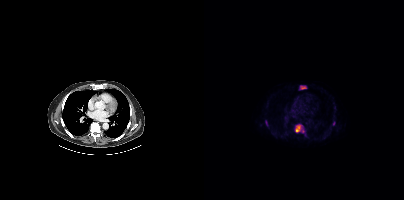
- Paired axial CT (left) and PSMA PET (right), 18F tracer
Findings: Coordinates are pixels of the whole 404×200 image, on the PET (right) panel. PSMA-avid tumor lesion bounding boxes (x1, y1, x2, y2): x1=295 y1=124 x2=304 y2=132 / x1=300 y1=85 x2=306 y2=89 / x1=265 y1=120 x2=267 y2=125. Small PSMA-avid focus (2 to 4 PET voxels across) near (center x, center y): (333, 123).